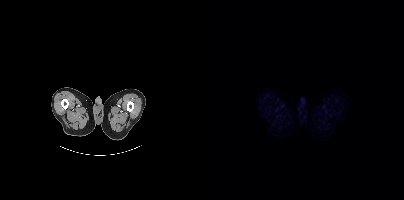
Two-panel axial: CT | PSMA PET, [18F]PSMA-1007 tracer. PET matrix 200×200, 4.1 mm in-plane voxel size. No PSMA-avid tumor lesions on this slice.